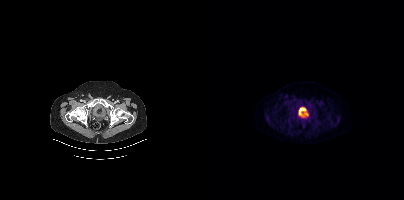
Negative for PSMA-avid disease on this slice.